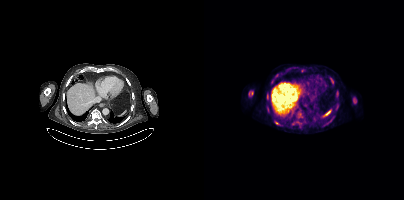
Coordinates are pixels of the whole 404×200 image, on the PET (right) panel. PSMA-avid tumor lesion bounding boxes (partial; 1 more focus not listed):
| # | x0 | y0 | x1 | y1 |
|---|---|---|---|---|
| 1 | 249 | 91 | 253 | 96 |
| 2 | 353 | 98 | 356 | 103 |
| 3 | 266 | 106 | 269 | 112 |
| 4 | 331 | 79 | 333 | 83 |
| 5 | 275 | 121 | 279 | 124 |
| 6 | 267 | 93 | 268 | 98 |
Small PSMA-avid foci (2 to 4 PET voxels across) near (center x, center y): (277, 75); (333, 117); (337, 104).
Paired axial CT (left) and PSMA PET (right), [18F]PSMA-1007 tracer. Acquired on Siemens Biograph mCT Flow 20.